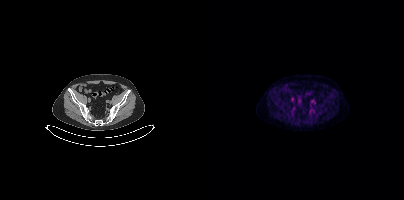
{"modality":"PSMA PET/CT","view":"axial","tracer":"[18F]PSMA-1007","image_size":[404,200],"boxes_on":"pet_panel","coord_format":"x0,y0,x1,y1","psma_avid_lesions":false}